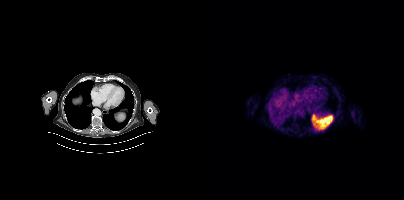
No PSMA-avid tumor lesions on this slice.
modality: PSMA PET/CT | tracer: 18F-PSMA | view: axial